Technique: Left: CT. Right: PSMA PET, same axial level, [68Ga]Ga-PSMA-11 tracer.
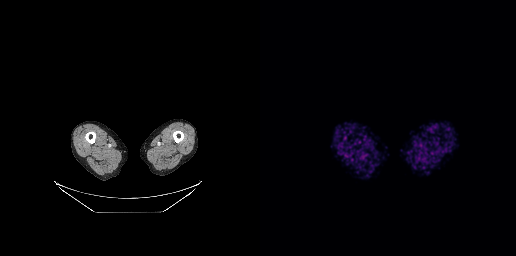
Findings: This slice has no annotated PSMA-avid lesion.